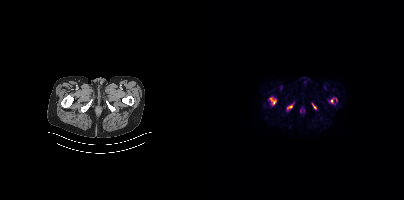
Coordinates are pixels of the whole 404×200 image, on the PET (right) panel. PSMA-avid tumor lesion bounding boxes (partial; 1 more focus not listed):
| # | x0 | y0 | x1 | y1 |
|---|---|---|---|---|
| 1 | 287 | 105 | 292 | 108 |
| 2 | 270 | 98 | 275 | 104 |
| 3 | 312 | 104 | 316 | 108 |
Small PSMA-avid focus (2 to 4 PET voxels across) near (center x, center y): (332, 100).
Left: CT. Right: PSMA PET, same axial level, 18F-PSMA tracer. Slice position z = -1522 mm.